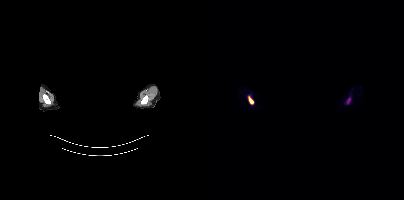
{"modality":"PSMA PET/CT","view":"axial","tracer":"68Ga-PSMA","image_size":[404,200],"boxes_on":"pet_panel","coord_format":"x0,y0,x1,y1","redaction":"head region blacked out before release","partial":true,"lesion_bboxes":[[248,96,253,104]],"small_foci_centers":[[349,98]]}